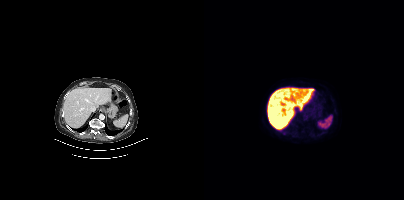
{"modality":"PSMA PET/CT","view":"axial","tracer":"18F","image_size":[404,200],"boxes_on":"pet_panel","coord_format":"x0,y0,x1,y1","psma_avid_lesions":false}